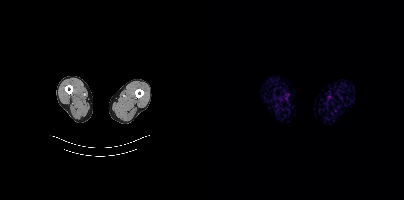
Technique: Left: CT. Right: PSMA PET, same axial level, [18F]PSMA-1007 tracer. acquired on Siemens Biograph mCT Flow 20. slice position z = -196 mm.
Findings: No PSMA-avid tumor lesions on this slice.